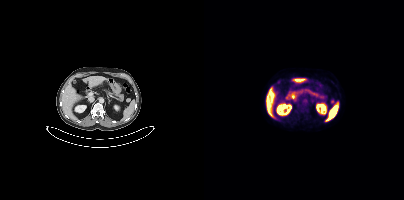
Coordinates are pixels of the whole 404×200 image, on the PET (right) panel. Small PSMA-avid focus (2 to 4 PET voxels across) near (center x, center y): (332, 101).